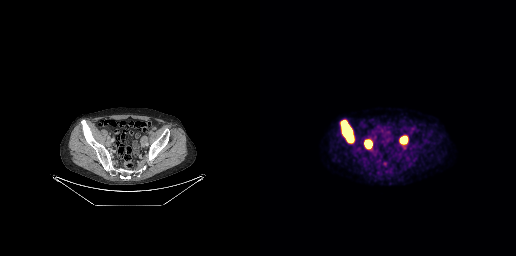
Coordinates are pixels of the whole 516×256 image, on the PET (right) panel. PSMA-avid tumor lesion bounding boxes (x1, y1, x2, y2): x1=342 y1=121 x2=353 y2=142 / x1=400 y1=137 x2=407 y2=143 / x1=365 y1=140 x2=371 y2=147.